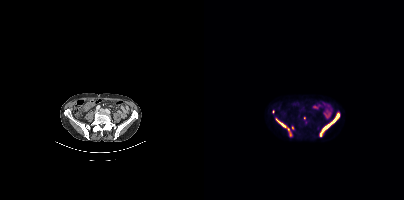
Two-panel axial: CT | PSMA PET, 18F tracer. PET matrix 200×200, 4.1 mm in-plane voxel size. Coordinates are pixels of the whole 404×200 image, on the PET (right) panel. (showing 5 of 7 foci) PSMA-avid tumor lesion bounding boxes (x0,y0,x1,y1): [320,113,339,135], [276,119,286,127]. Small PSMA-avid foci (2 to 4 PET voxels across) near (center x, center y): (288, 129), (292, 127), (289, 134).